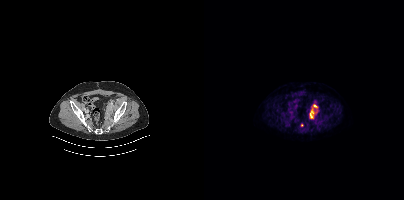
{"modality":"PSMA PET/CT","view":"axial","tracer":"18F","image_size":[404,200],"boxes_on":"pet_panel","coord_format":"x0,y0,x1,y1","lesion_bboxes":[[309,104,317,118]]}